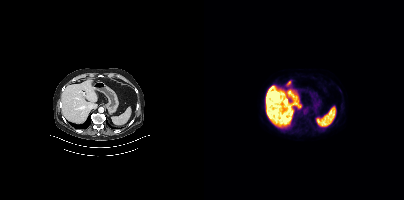
Negative for PSMA-avid disease on this slice. Left: CT. Right: PSMA PET, same axial level, 18F-PSMA tracer. PET matrix 200×200, 4.1 mm in-plane voxel size.